modality: PSMA PET/CT | tracer: [18F]PSMA-1007 | view: axial | PET matrix: 256×256 | redaction: rectangular block over head set to black
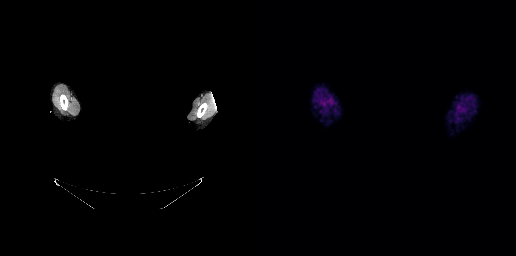
Negative for PSMA-avid disease on this slice.